Two-panel axial: CT | PSMA PET, [68Ga]Ga-PSMA-11 tracer. Acquired on Siemens Biograph mCT Flow 20. Slice position z = -868 mm. Face de-identified by blanking a block of the head.
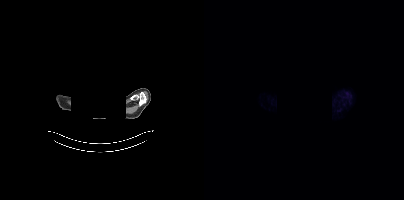
No PSMA-avid tumor lesions on this slice.